Two-panel axial: CT | PSMA PET, [18F]PSMA-1007 tracer. PET matrix 200×200, 4.1 mm in-plane voxel size.
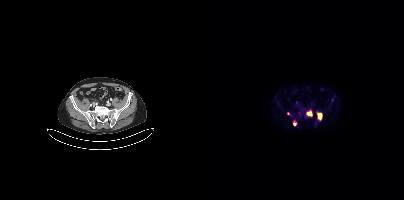
Coordinates are pixels of the whole 404×200 image, on the PET (right) panel. PSMA-avid tumor lesion bounding boxes (partial; 1 more focus not listed):
| # | x0 | y0 | x1 | y1 |
|---|---|---|---|---|
| 1 | 318 | 113 | 322 | 120 |
| 2 | 307 | 111 | 311 | 115 |
Small PSMA-avid focus (2 to 4 PET voxels across) near (center x, center y): (294, 124).